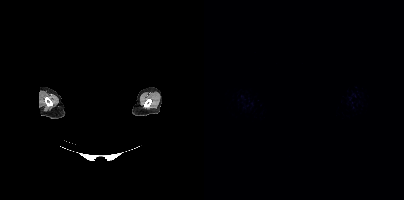
Findings: Negative for PSMA-avid disease on this slice.
- Two-panel axial: CT | PSMA PET, [18F]PSMA-1007 tracer
- PET matrix 200×200, 4.1 mm in-plane voxel size
- face de-identified by blanking a block of the head